A rectangle over the head was blacked out to remove identifiable facial features.
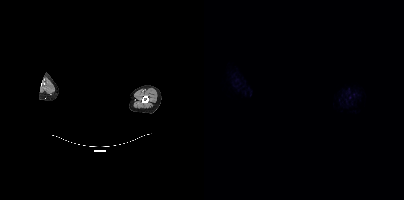
No tumor lesions annotated on this slice.